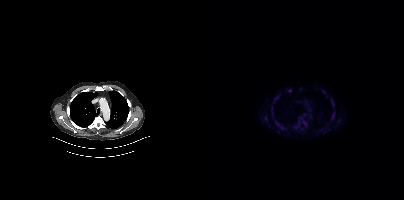
Coordinates are pixels of the whole 404×200 image, on the PET (right) panel. (showing 9 of 14 foci) PSMA-avid tumor lesion bounding boxes (x0,y0,x1,y1): [331,112,334,118], [274,96,278,100], [303,121,306,125], [275,122,279,125], [332,102,334,106]. Small PSMA-avid foci (2 to 4 PET voxels across) near (center x, center y): (281, 127), (265, 118), (290, 90), (323, 91).